Paired axial CT (left) and PSMA PET (right), 18F-PSMA tracer.
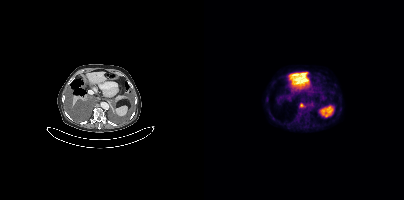
Coordinates are pixels of the whole 404×200 image, on the PET (right) panel. PSMA-avid tumor lesion bounding box (x1, y1, x2, y2): x1=300 y1=103 x2=305 y2=107.